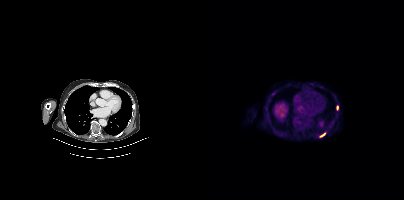
Coordinates are pixels of the whole 404×200 image, on the PET (right) panel. PSMA-avid tumor lesion bounding boxes (x1, y1, x2, y2): x1=336 y1=105 x2=338 y2=110 / x1=320 y1=133 x2=325 y2=137. Small PSMA-avid focus (2 to 4 PET voxels across) near (center x, center y): (273, 93).